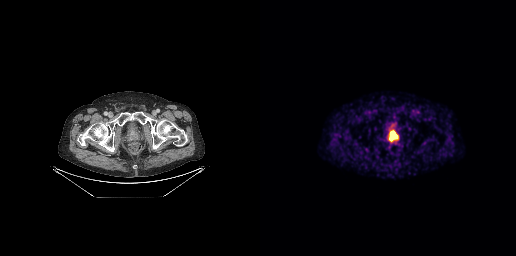
Paired axial CT (left) and PSMA PET (right), [68Ga]Ga-PSMA-11 tracer.
Coordinates are pixels of the whole 516×256 image, on the PET (right) panel. PSMA-avid tumor lesion bounding boxes:
| # | x0 | y0 | x1 | y1 |
|---|---|---|---|---|
| 1 | 389 | 130 | 397 | 141 |